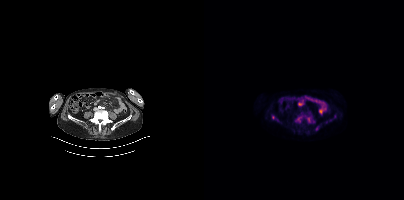
Findings: Coordinates are pixels of the whole 404×200 image, on the PET (right) panel. (showing 3 of 4 foci) PSMA-avid tumor lesion bounding boxes (x0, y0)-(x1, y1): (297, 115)-(312, 122) | (315, 126)-(318, 130). Small PSMA-avid focus (2 to 4 PET voxels across) near (center x, center y): (273, 117).
Technique: Left: CT. Right: PSMA PET, same axial level, 18F-PSMA tracer. PET matrix 200×200, 4.1 mm in-plane voxel size.